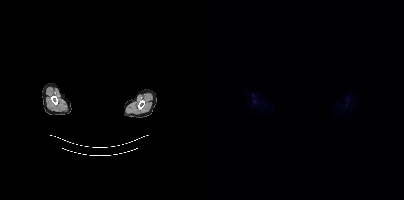
No tumor lesions annotated on this slice.
Privacy masking over the head, with the pixels inside a rectangle set to black.